Technique: Paired axial CT (left) and PSMA PET (right), 18F-PSMA tracer. acquired on Siemens Biograph mCT Flow 20. slice 394 of 454.
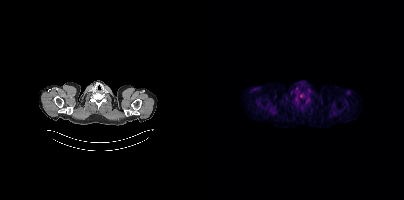
Findings: Coordinates are pixels of the whole 404×200 image, on the PET (right) panel. Small PSMA-avid focus (2 to 4 PET voxels across) near (center x, center y): (301, 95).